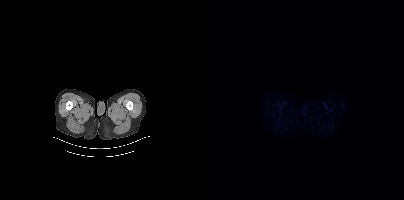
Negative for PSMA-avid disease on this slice.
modality: PSMA PET/CT | tracer: 18F-PSMA | view: axial | PET matrix: 200×200